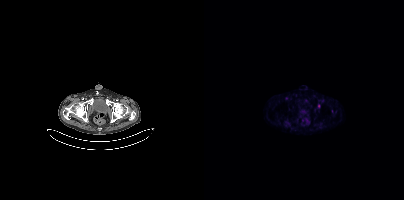
Coordinates are pixels of the whole 404×200 image, on the PET (right) panel. Small PSMA-avid focus (2 to 4 PET voxels across) near (center x, center y): (318, 105).